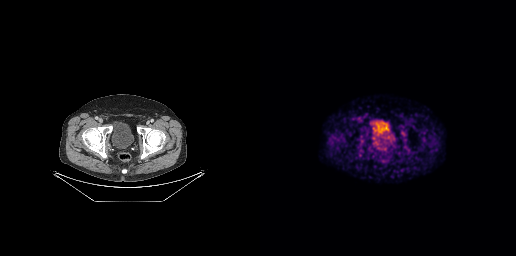
{"image_size":[516,256],"boxes_on":"pet_panel","coord_format":"x0,y0,x1,y1","lesion_bboxes":[],"small_foci_centers":[[405,147]],"modality":"PSMA PET/CT","view":"axial","tracer":"68Ga-PSMA"}